modality: PSMA PET/CT | tracer: 18F-PSMA | view: axial
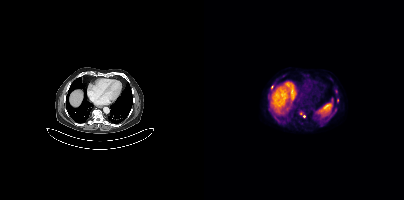
Coordinates are pixels of the whole 404×200 image, on the PET (right) panel. (showing 3 of 4 foci) Small PSMA-avid foci (2 to 4 PET voxels across) near (center x, center y): (337, 100), (272, 87), (304, 116).